modality: PSMA PET/CT | tracer: 18F-PSMA | view: axial
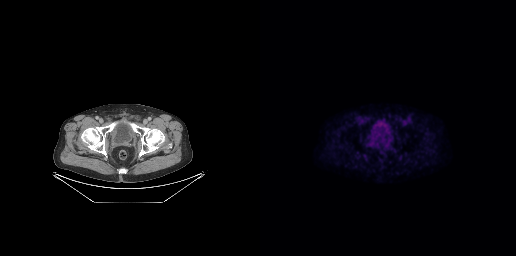
No PSMA-avid tumor lesions on this slice.